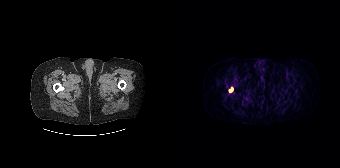
Coordinates are pixels of the whole 340×168 image, on the PET (right) panel. Small PSMA-avid focus (2 to 4 PET voxels across) near (center x, center y): (230, 89).